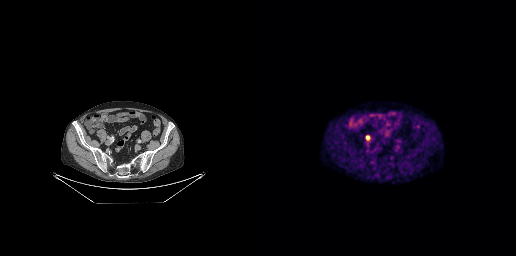
{"modality":"PSMA PET/CT","view":"axial","tracer":"[18F]PSMA-1007","image_size":[516,256],"boxes_on":"pet_panel","coord_format":"x0,y0,x1,y1","lesion_bboxes":[[366,135,369,140]]}